Technique: Paired axial CT (left) and PSMA PET (right), 68Ga-PSMA tracer.
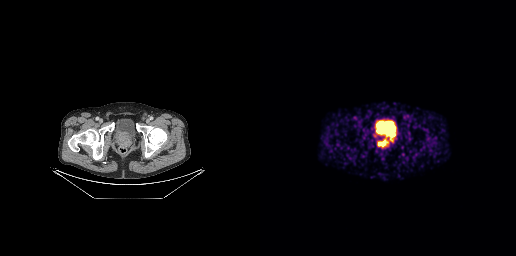
Findings: Coordinates are pixels of the whole 516×256 image, on the PET (right) panel. PSMA-avid tumor lesion bounding box (x1, y1, x2, y2): x1=378 y1=139 x2=388 y2=146.